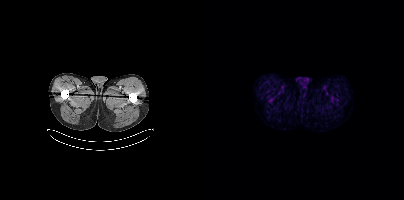
modality: PSMA PET/CT | tracer: 18F | view: axial | PET matrix: 200×200
Negative for PSMA-avid disease on this slice.